Paired axial CT (left) and PSMA PET (right), 18F-PSMA tracer. Acquired on Siemens Biograph mCT Flow 20. Slice position z = -932 mm. PET matrix 200×200, 4.1 mm in-plane voxel size.
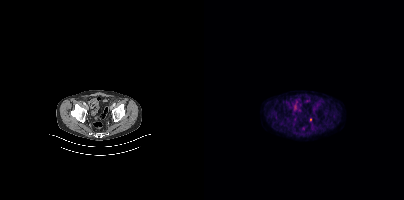
Negative for PSMA-avid disease on this slice.